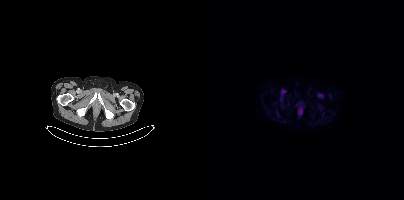
No PSMA-avid tumor lesions on this slice. Two-panel axial: CT | PSMA PET, 18F tracer. PET matrix 200×200, 4.1 mm in-plane voxel size.